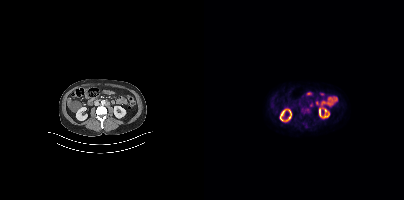
Technique: Left: CT. Right: PSMA PET, same axial level, 18F tracer. acquired on Siemens Biograph mCT Flow 20. slice position z = -1312 mm. PET matrix 200×200, 4.1 mm in-plane voxel size.
Findings: Coordinates are pixels of the whole 404×200 image, on the PET (right) panel. (showing 1 of 2 foci) Small PSMA-avid focus (2 to 4 PET voxels across) near (center x, center y): (306, 125).